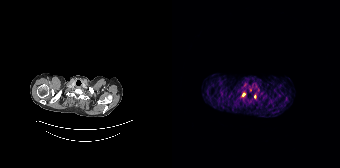
Coordinates are pixels of the whole 340×168 image, on the PET (right) panel. Small PSMA-avid foci (2 to 4 PET voxels across) near (center x, center y): (243, 94) (254, 96).